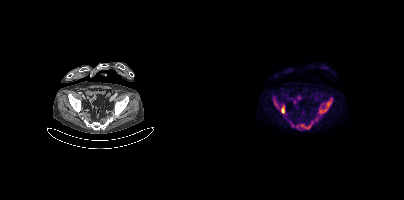
{"modality":"PSMA PET/CT","view":"axial","tracer":"18F-PSMA","image_size":[404,200],"boxes_on":"pet_panel","coord_format":"x0,y0,x1,y1","partial":true,"lesion_bboxes":[[296,121,312,129],[273,97,278,107],[281,107,284,113],[320,108,326,113],[327,102,329,107]],"small_foci_centers":[[292,125]]}